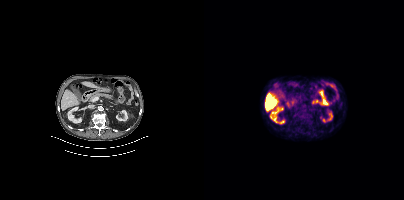
Left: CT. Right: PSMA PET, same axial level, [18F]PSMA-1007 tracer. This slice has no annotated PSMA-avid lesion.